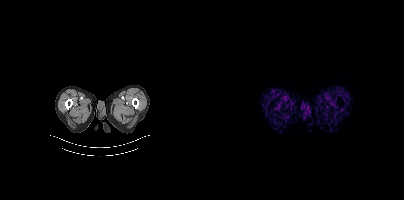
Two-panel axial: CT | PSMA PET, 68Ga tracer. Slice position z = -1156 mm. Negative for PSMA-avid disease on this slice.